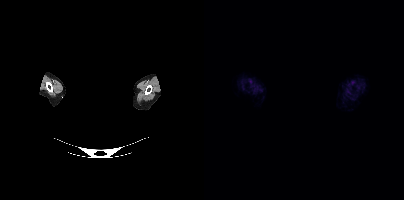
{"modality":"PSMA PET/CT","view":"axial","tracer":"18F-PSMA","image_size":[404,200],"boxes_on":"pet_panel","coord_format":"x0,y0,x1,y1","psma_avid_lesions":false,"deidentification":"face masked with black rectangle"}